Technique: Paired axial CT (left) and PSMA PET (right), [18F]PSMA-1007 tracer. slice position z = -701 mm.
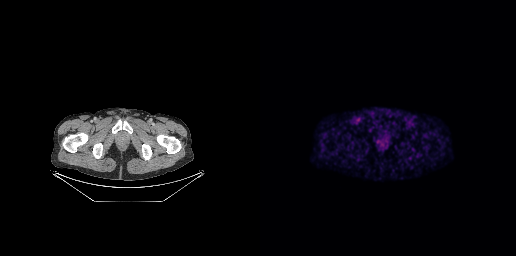
Findings: No tumor lesions annotated on this slice.